Paired axial CT (left) and PSMA PET (right), [18F]PSMA-1007 tracer. Slice 239 of 403.
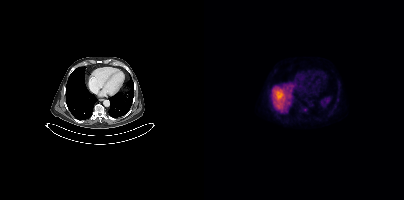
Coordinates are pixels of the whole 404×200 image, on the PET (right) panel. Small PSMA-avid focus (2 to 4 PET voxels across) near (center x, center y): (305, 109).